Technique: Two-panel axial: CT | PSMA PET, 18F tracer. slice 304 of 435.
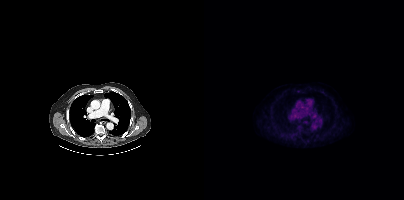
Findings: No PSMA-avid tumor lesions on this slice.